modality: PSMA PET/CT | tracer: [18F]PSMA-1007 | view: axial
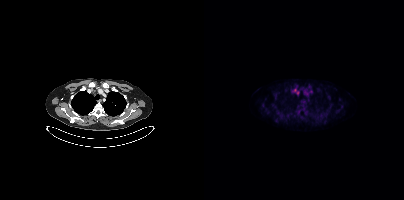
Coordinates are pixels of the whole 404×200 image, on the PET (right) panel. PSMA-avid tumor lesion bounding box (x0, y0)-(x1, y1): (293, 88)-(298, 93).